modality: PSMA PET/CT | tracer: [18F]PSMA-1007 | view: axial
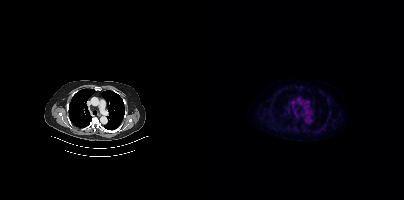
Negative for PSMA-avid disease on this slice.